modality: PSMA PET/CT | tracer: 18F | view: axial
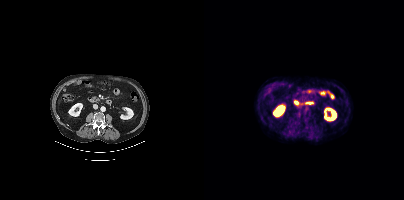
No tumor lesions annotated on this slice.